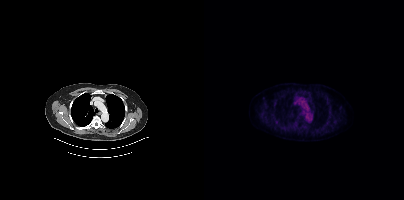
modality: PSMA PET/CT | tracer: [18F]PSMA-1007 | view: axial | PET matrix: 200×200
Only PSMA-avid lesion pieces thinner than 2 PET voxels on this slice (not listed).